- face de-identified by blanking a block of the head
- Paired axial CT (left) and PSMA PET (right), 68Ga tracer
- PET matrix 168×168, 4.1 mm in-plane voxel size
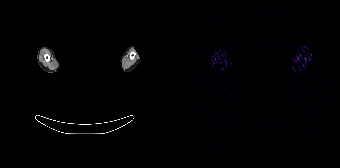
Findings: No tumor lesions annotated on this slice.